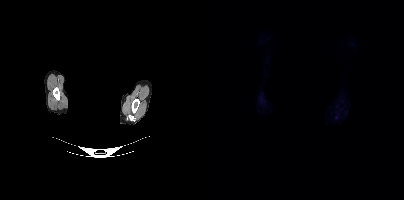
Findings: No tumor lesions annotated on this slice.
Technique: Paired axial CT (left) and PSMA PET (right), [18F]PSMA-1007 tracer. acquired on Siemens Biograph mCT Flow 20. slice position z = -236 mm. PET matrix 200×200, 4.1 mm in-plane voxel size.
Note: A rectangle over the head was blacked out to remove identifiable facial features.